- Left: CT. Right: PSMA PET, same axial level, 68Ga-PSMA tracer
- PET matrix 256×256, 2.7 mm in-plane voxel size
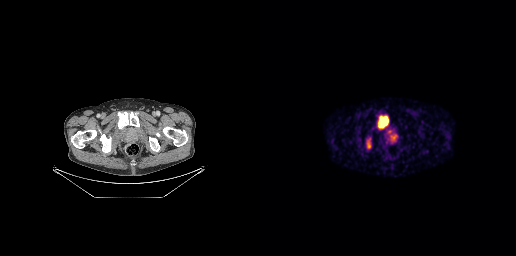
Findings: Coordinates are pixels of the whole 516×256 image, on the PET (right) panel. PSMA-avid tumor lesion bounding boxes (x1, y1, x2, y2): x1=378 y1=115 x2=388 y2=128; x1=388 y1=130 x2=397 y2=142; x1=366 y1=137 x2=370 y2=148.